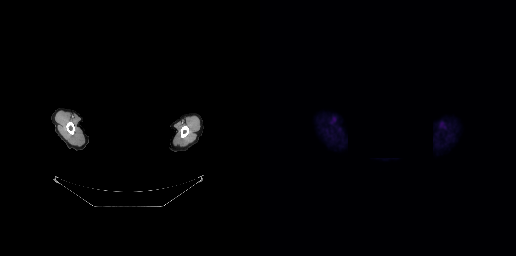
{"modality":"PSMA PET/CT","view":"axial","tracer":"18F-PSMA","image_size":[516,256],"boxes_on":"pet_panel","coord_format":"x0,y0,x1,y1","redaction":"rectangular block over head set to black","psma_avid_lesions":false}